Two-panel axial: CT | PSMA PET, 68Ga tracer. Acquired on GE Discovery 690. Slice position z = -730 mm. PET matrix 256×256, 2.7 mm in-plane voxel size.
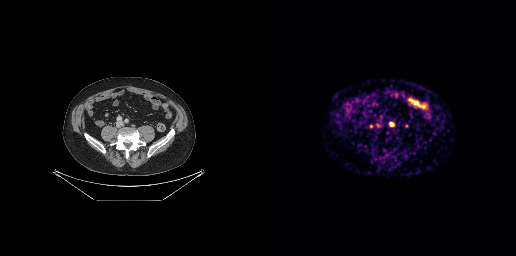
Coordinates are pixels of the whole 516×256 image, on the PET (right) panel. PSMA-avid tumor lesion bounding boxes:
| # | x0 | y0 | x1 | y1 |
|---|---|---|---|---|
| 1 | 390 | 122 | 393 | 126 |